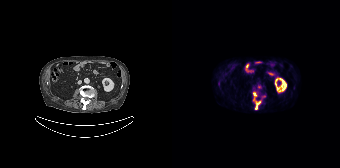
{"modality":"PSMA PET/CT","view":"axial","tracer":"18F-PSMA","image_size":[340,168],"boxes_on":"pet_panel","coord_format":"x0,y0,x1,y1","partial":true,"lesion_bboxes":[[253,92,260,109]]}